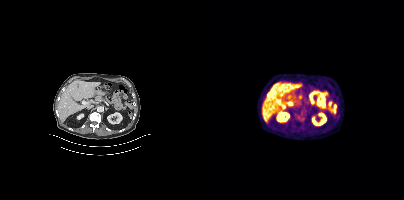
This slice has no annotated PSMA-avid lesion. Two-panel axial: CT | PSMA PET, 18F tracer. PET matrix 200×200, 4.1 mm in-plane voxel size.